Paired axial CT (left) and PSMA PET (right), 18F tracer. Acquired on Siemens Biograph mCT Flow 20. Slice position z = -542 mm. PET matrix 200×200, 4.1 mm in-plane voxel size.
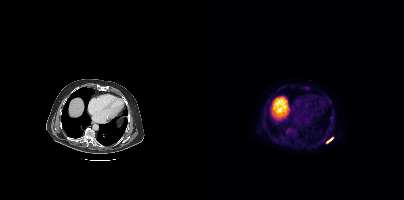
Coordinates are pixels of the whole 404×200 image, on the PET (right) panel. PSMA-avid tumor lesion bounding box (x0,y0,x1,y1): [327,138,332,142].